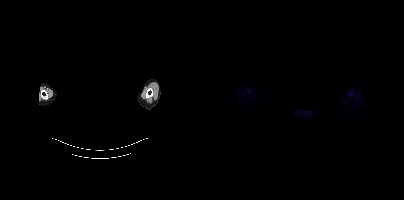
{"modality":"PSMA PET/CT","view":"axial","tracer":"68Ga","image_size":[404,200],"boxes_on":"pet_panel","coord_format":"x0,y0,x1,y1","psma_avid_lesions":false,"redaction":"head region blanked (face removed)"}